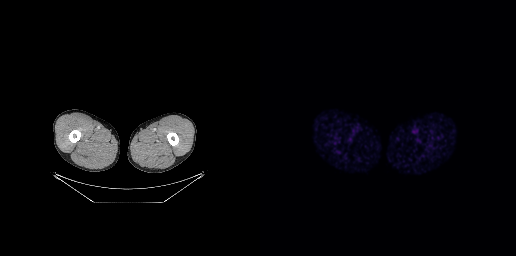
Two-panel axial: CT | PSMA PET, 18F-PSMA tracer. Slice 23 of 299. PET matrix 256×256, 2.7 mm in-plane voxel size. Negative for PSMA-avid disease on this slice.